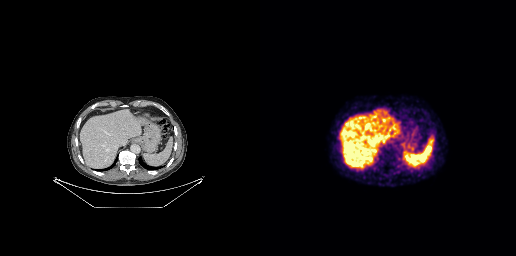
- Two-panel axial: CT | PSMA PET, 68Ga tracer
Findings: Negative for PSMA-avid disease on this slice.